Two-panel axial: CT | PSMA PET, 18F-PSMA tracer. Acquired on Siemens Biograph mCT Flow 20. Slice position z = -1222 mm. PET matrix 200×200, 4.1 mm in-plane voxel size.
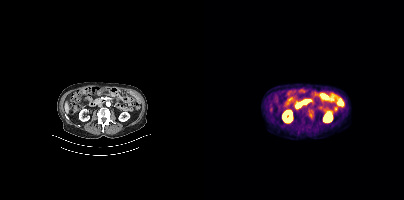
This slice has no annotated PSMA-avid lesion.